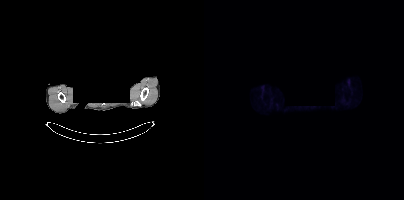
No tumor lesions annotated on this slice.
modality: PSMA PET/CT | tracer: [18F]PSMA-1007 | view: axial | PET matrix: 200×200 | redaction: face masked with black rectangle